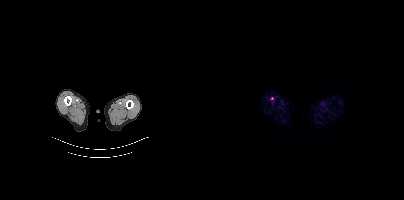
Two-panel axial: CT | PSMA PET, 18F-PSMA tracer. Coordinates are pixels of the whole 404×200 image, on the PET (right) panel. Small PSMA-avid focus (2 to 4 PET voxels across) near (center x, center y): (272, 98).